Technique: Paired axial CT (left) and PSMA PET (right), 18F tracer. acquired on Siemens Biograph mCT Flow 20. slice position z = -1156 mm. PET matrix 200×200, 4.1 mm in-plane voxel size.
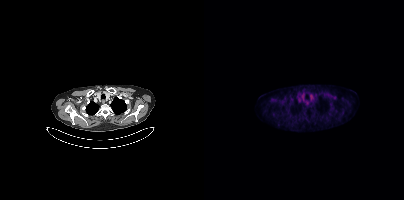
Findings: No tumor lesions annotated on this slice.